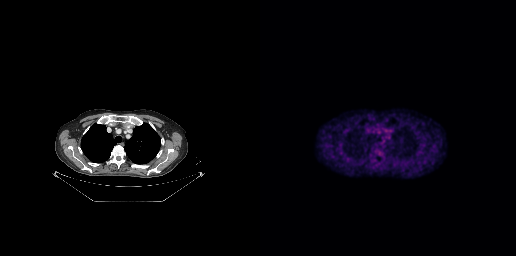
No PSMA-avid tumor lesions on this slice.